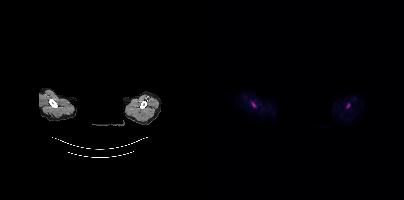
Coordinates are pixels of the whole 404×200 image, on the PET (right) panel. PSMA-avid tumor lesion bounding boxes:
| # | x0 | y0 | x1 | y1 |
|---|---|---|---|---|
| 1 | 252 | 102 | 255 | 106 |
Small PSMA-avid focus (2 to 4 PET voxels across) near (center x, center y): (348, 105).
Any black rectangle over the head is a privacy mask, not anatomy. Paired axial CT (left) and PSMA PET (right), [18F]PSMA-1007 tracer. Slice 350 of 395.